- Two-panel axial: CT | PSMA PET, [18F]PSMA-1007 tracer
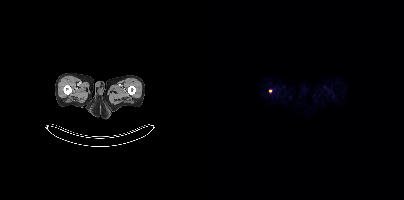
Findings: Coordinates are pixels of the whole 404×200 image, on the PET (right) panel. Small PSMA-avid focus (2 to 4 PET voxels across) near (center x, center y): (270, 91).